- Left: CT. Right: PSMA PET, same axial level, 68Ga tracer
- acquired on GE Discovery 690
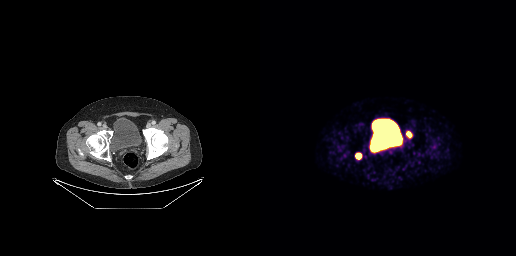
Findings: Coordinates are pixels of the whole 516×256 image, on the PET (right) panel. PSMA-avid tumor lesion bounding boxes (x1, y1, x2, y2): x1=356 y1=153 x2=361 y2=158; x1=407 y1=132 x2=411 y2=136.